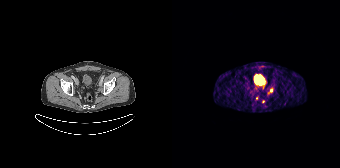
Paired axial CT (left) and PSMA PET (right), [68Ga]Ga-PSMA-11 tracer. Slice position z = -1204 mm. PET matrix 168×168, 4.1 mm in-plane voxel size.
Coordinates are pixels of the whole 340×168 image, on the PET (right) panel. PSMA-avid tumor lesion bounding boxes:
| # | x0 | y0 | x1 | y1 |
|---|---|---|---|---|
| 1 | 269 | 88 | 272 | 92 |
Small PSMA-avid foci (2 to 4 PET voxels across) near (center x, center y): (263, 101); (256, 98).